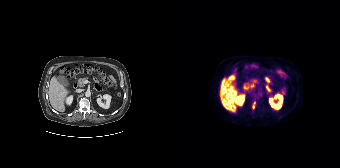
Two-panel axial: CT | PSMA PET, 18F tracer. Coordinates are pixels of the whole 340×168 image, on the PET (right) panel. PSMA-avid tumor lesion bounding box (x0,y0,x1,y1): [252,102,255,107].